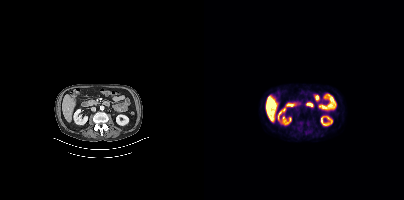
Left: CT. Right: PSMA PET, same axial level, [18F]PSMA-1007 tracer. Slice position z = -1358 mm. PET matrix 200×200, 4.1 mm in-plane voxel size. This slice has no annotated PSMA-avid lesion.